Paired axial CT (left) and PSMA PET (right), [18F]PSMA-1007 tracer. Slice position z = -408 mm.
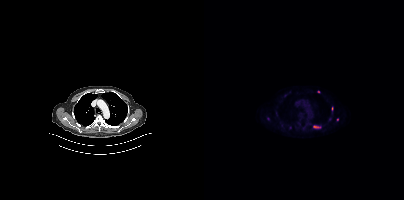
Coordinates are pixels of the whole 404×200 image, on the PET (right) panel. PSMA-avid tumor lesion bounding boxes (partial; 1 more focus not listed):
| # | x0 | y0 | x1 | y1 |
|---|---|---|---|---|
| 1 | 313 | 125 | 320 | 128 |